Left: CT. Right: PSMA PET, same axial level, 18F tracer. Acquired on GE Discovery 690. Slice position z = -330 mm. PET matrix 256×256, 2.7 mm in-plane voxel size.
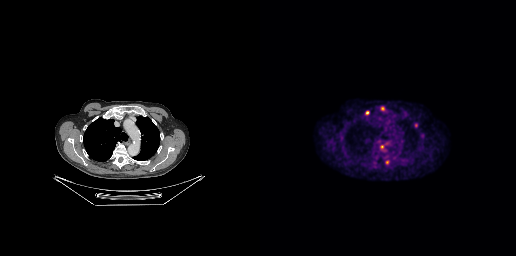
Coordinates are pixels of the whole 516×256 image, on the PET (right) panel. (showing 4 of 5 foci) PSMA-avid tumor lesion bounding boxes (x0,y0,x1,y1): [380,145,384,150]; [385,160,389,164]; [365,111,369,114]. Small PSMA-avid focus (2 to 4 PET voxels across) near (center x, center y): (416, 125).